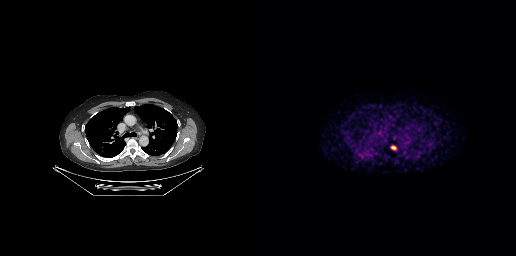
{"modality":"PSMA PET/CT","view":"axial","tracer":"[68Ga]Ga-PSMA-11","image_size":[516,256],"boxes_on":"pet_panel","coord_format":"x0,y0,x1,y1","lesion_bboxes":[[391,146,395,149]]}